Technique: Two-panel axial: CT | PSMA PET, 18F tracer.
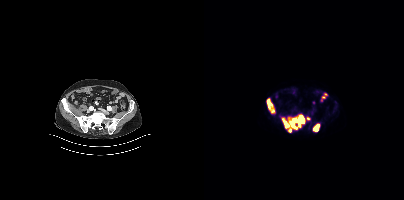
Findings: Coordinates are pixels of the whole 404×200 image, on the PET (right) panel. PSMA-avid tumor lesion bounding boxes (x0, y0)-(x1, y1): (282, 115)-(304, 132); (266, 98)-(274, 113); (313, 124)-(319, 131). Small PSMA-avid focus (2 to 4 PET voxels across) near (center x, center y): (308, 118).